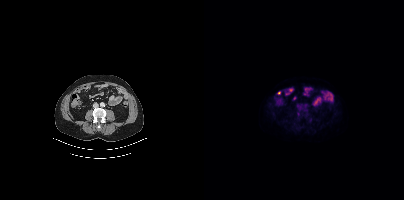
{"image_size":[404,200],"boxes_on":"pet_panel","coord_format":"x0,y0,x1,y1","partial":true,"lesion_bboxes":[],"modality":"PSMA PET/CT","view":"axial","tracer":"18F-PSMA"}